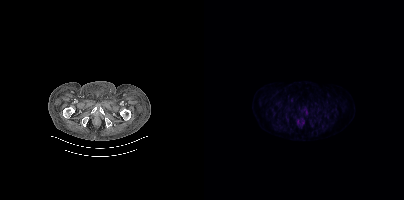
- Left: CT. Right: PSMA PET, same axial level, 18F-PSMA tracer
- acquired on Siemens Biograph mCT Flow 20
- slice 35 of 344
Findings: Only PSMA-avid lesion pieces thinner than 2 PET voxels on this slice (not listed).